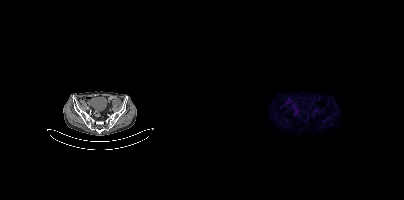
Two-panel axial: CT | PSMA PET, 18F tracer. Slice position z = -912 mm. PET matrix 200×200, 4.1 mm in-plane voxel size. No tumor lesions annotated on this slice.